Technique: Paired axial CT (left) and PSMA PET (right), [18F]PSMA-1007 tracer. PET matrix 200×200, 4.1 mm in-plane voxel size.
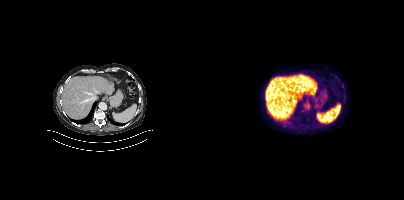
Findings: No PSMA-avid tumor lesions on this slice.